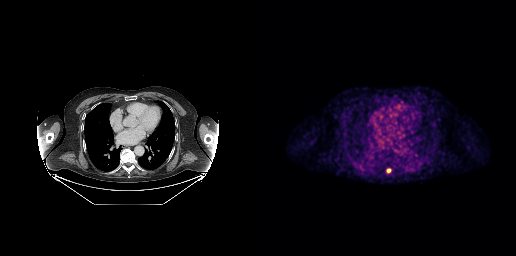
{"image_size":[516,256],"boxes_on":"pet_panel","coord_format":"x0,y0,x1,y1","lesion_bboxes":[[386,168,391,172]],"modality":"PSMA PET/CT","view":"axial","tracer":"[18F]PSMA-1007"}